modality: PSMA PET/CT | tracer: 18F-PSMA | view: axial | PET matrix: 200×200
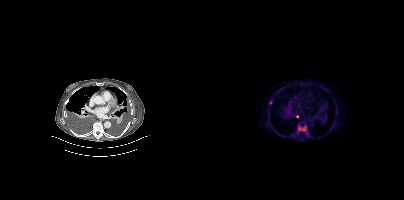
Coordinates are pixels of the whole 404×200 image, on the PET (right) panel. (showing 2 of 3 foci) PSMA-avid tumor lesion bounding box (x0, y0)-(x1, y1): (298, 125)-(309, 136). Small PSMA-avid focus (2 to 4 PET voxels across) near (center x, center y): (270, 102).